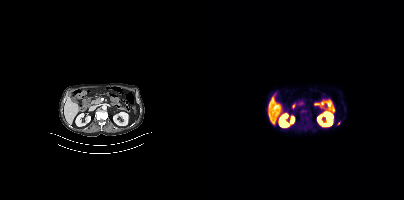
{"modality":"PSMA PET/CT","view":"axial","tracer":"18F","image_size":[404,200],"boxes_on":"pet_panel","coord_format":"x0,y0,x1,y1","lesion_bboxes":[],"small_foci_centers":[[338,123]]}